Paired axial CT (left) and PSMA PET (right), 18F-PSMA tracer. PET matrix 200×200, 4.1 mm in-plane voxel size.
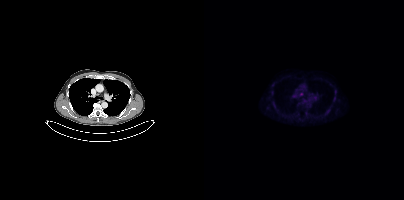
Coordinates are pixels of the whole 404×200 image, on the PET (right) panel. Small PSMA-avid focus (2 to 4 PET voxels across) near (center x, center y): (301, 93).